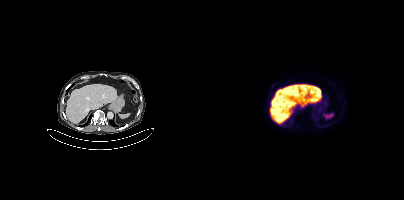
Left: CT. Right: PSMA PET, same axial level, 18F tracer. Slice 239 of 431. This slice has no annotated PSMA-avid lesion.